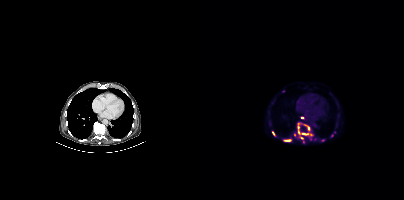
Coordinates are pixels of the whole 404×200 image, on the PET (right) panel. (showing 9 of 13 foci) PSMA-avid tumor lesion bounding boxes (x0, y0)-(x1, y1): (297, 123)-(308, 134) / (303, 124)-(309, 129) / (284, 140)-(290, 141). Small PSMA-avid foci (2 to 4 PET voxels across) near (center x, center y): (302, 117) / (294, 134) / (311, 134) / (273, 133) / (302, 137) / (303, 141). Left: CT. Right: PSMA PET, same axial level, [18F]PSMA-1007 tracer. Acquired on Siemens Biograph mCT Flow 20.